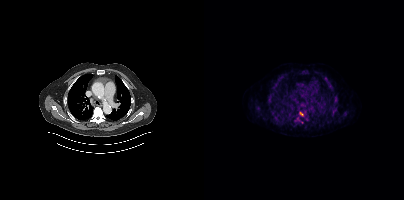
{"image_size":[404,200],"boxes_on":"pet_panel","coord_format":"x0,y0,x1,y1","partial":true,"lesion_bboxes":[[334,96,337,102],[277,117,282,122],[332,108,336,113],[302,70,307,73],[343,111,347,115],[256,106,259,110],[299,112,303,116],[268,95,271,99],[281,73,285,76]],"small_foci_centers":[[271,112],[325,78],[302,122],[308,120]],"modality":"PSMA PET/CT","view":"axial","tracer":"[18F]PSMA-1007"}